modality: PSMA PET/CT | tracer: 68Ga | view: axial | PET matrix: 168×168
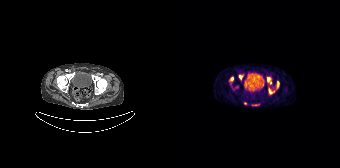
Coordinates are pixels of the whole 340×168 image, on the PET (right) panel. (showing 5 of 7 foci) PSMA-avid tumor lesion bounding boxes (x1, y1, x2, y2): x1=267 y1=77 x2=271 y2=84 / x1=268 y1=88 x2=274 y2=94 / x1=229 y1=77 x2=233 y2=81 / x1=277 y1=81 x2=279 y2=88 / x1=239 y1=75 x2=243 y2=79.